redaction: privacy mask over head | modality: PSMA PET/CT | tracer: [18F]PSMA-1007 | view: axial | PET matrix: 200×200
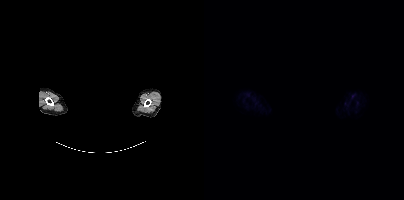
This slice has no annotated PSMA-avid lesion.